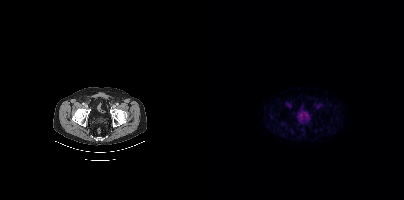
Findings: Negative for PSMA-avid disease on this slice.
- Left: CT. Right: PSMA PET, same axial level, 18F tracer
- slice 83 of 417